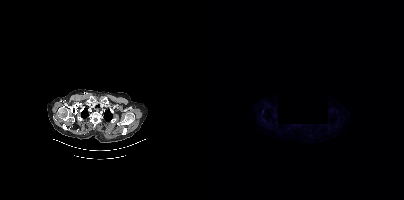
redaction: rectangular block set to black | modality: PSMA PET/CT | tracer: 18F-PSMA | view: axial
Coordinates are pixels of the whole 404×200 image, on the PET (right) panel. Small PSMA-avid focus (2 to 4 PET voxels across) near (center x, center y): (262, 111).